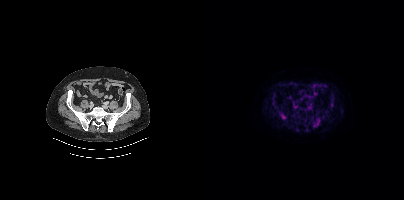
{"modality":"PSMA PET/CT","view":"axial","tracer":"18F","image_size":[404,200],"boxes_on":"pet_panel","coord_format":"x0,y0,x1,y1","lesion_bboxes":[[313,119,320,127],[279,112,286,119],[323,110,327,114],[330,103,333,107],[332,96,335,100],[273,91,276,96]],"small_foci_centers":[[316,115],[295,110]]}